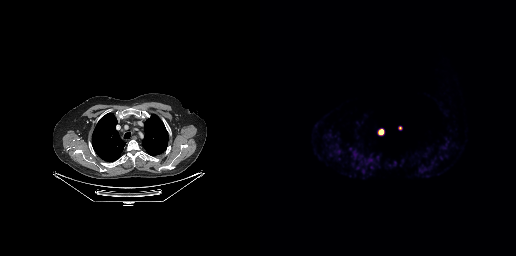
Coordinates are pixels of the whole 516×256 image, on the PET (right) panel. (showing 1 of 2 foci) PSMA-avid tumor lesion bounding box (x0, y0)-(x1, y1): (379, 129)-(383, 134).